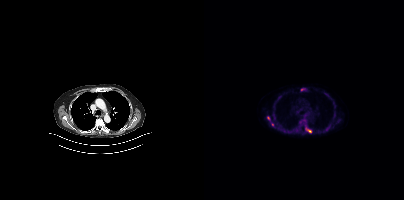
Paired axial CT (left) and PSMA PET (right), [18F]PSMA-1007 tracer. PET matrix 200×200, 4.1 mm in-plane voxel size.
Coordinates are pixels of the whole 404×200 image, on the PET (right) panel. PSMA-avid tumor lesion bounding boxes (partial; 1 more focus not listed):
| # | x0 | y0 | x1 | y1 |
|---|---|---|---|---|
| 1 | 305 | 125 | 311 | 132 |
| 2 | 325 | 126 | 330 | 130 |
Small PSMA-avid foci (2 to 4 PET voxels across) near (center x, center y): (268, 117); (272, 124); (303, 89); (304, 120).